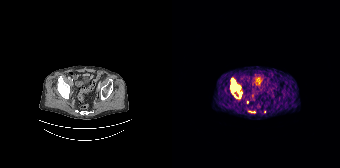
Coordinates are pixels of the whole 340×168 image, on the PET (right) panel. PSMA-avid tumor lesion bounding boxes (partial; 3 more foci not listed):
| # | x0 | y0 | x1 | y1 |
|---|---|---|---|---|
| 1 | 231 | 79 | 240 | 90 |
| 2 | 231 | 86 | 234 | 92 |
Small PSMA-avid focus (2 to 4 PET voxels across) near (center x, center y): (240, 94).
Left: CT. Right: PSMA PET, same axial level, 68Ga tracer. PET matrix 168×168, 4.1 mm in-plane voxel size.